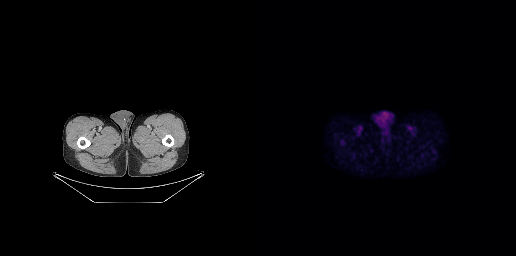
Paired axial CT (left) and PSMA PET (right), 18F tracer. No tumor lesions annotated on this slice.